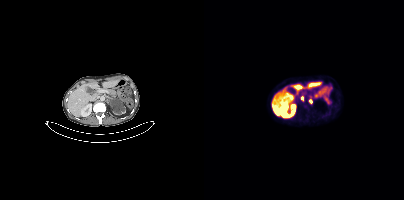
- Paired axial CT (left) and PSMA PET (right), 18F-PSMA tracer
- slice 197 of 448
Findings: Coordinates are pixels of the whole 404×200 image, on the PET (right) panel. PSMA-avid tumor lesion bounding box (x0,y0,x1,y1): [301,97,303,101]. Small PSMA-avid focus (2 to 4 PET voxels across) near (center x, center y): (310, 101).